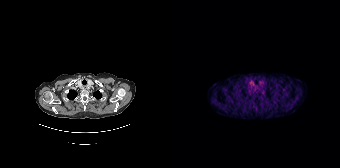
Left: CT. Right: PSMA PET, same axial level, [68Ga]Ga-PSMA-11 tracer. Acquired on Siemens Biograph 64-4R TruePoint. This slice has no annotated PSMA-avid lesion.